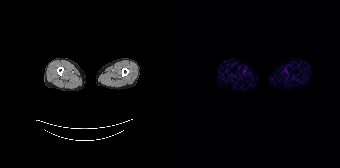
Two-panel axial: CT | PSMA PET, [68Ga]Ga-PSMA-11 tracer. No PSMA-avid tumor lesions on this slice.